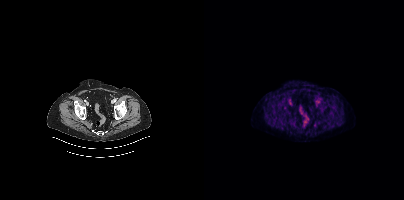
{"modality":"PSMA PET/CT","view":"axial","tracer":"[18F]PSMA-1007","image_size":[404,200],"boxes_on":"pet_panel","coord_format":"x0,y0,x1,y1","psma_avid_lesions":false}